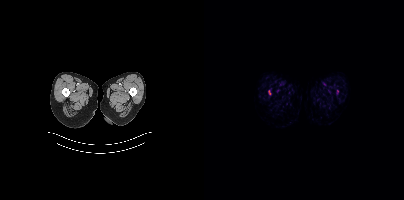
Coordinates are pixels of the whole 404×200 image, on the PET (right) panel. PSMA-avid tumor lesion bounding box (x0,y0,x1,y1): [268,90,270,94]. Small PSMA-avid focus (2 to 4 PET voxels across) near (center x, center y): (337, 90).